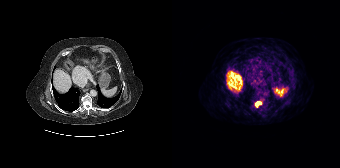
Coordinates are pixels of the whole 340×168 image, on the PET (right) panel. PSMA-avid tumor lesion bounding boxes:
| # | x0 | y0 | x1 | y1 |
|---|---|---|---|---|
| 1 | 255 | 101 | 261 | 107 |
Left: CT. Right: PSMA PET, same axial level, [68Ga]Ga-PSMA-11 tracer. Slice position z = -1108 mm. PET matrix 168×168, 4.1 mm in-plane voxel size.